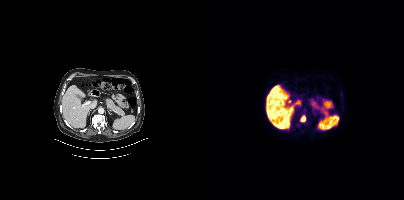
Coordinates are pixels of the whole 404×200 image, on the PET (right) panel. PSMA-avid tumor lesion bounding boxes (partial; 1 more focus not listed):
| # | x0 | y0 | x1 | y1 |
|---|---|---|---|---|
| 1 | 300 | 115 | 305 | 121 |
Paired axial CT (left) and PSMA PET (right), 18F tracer. Slice position z = -1112 mm.